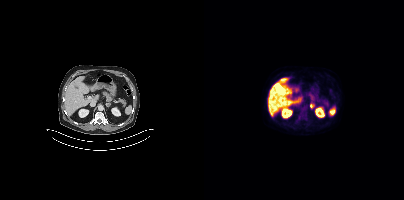
Coordinates are pixels of the whole 404×200 image, on the PET (right) panel. PSMA-avid tumor lesion bounding box (x1, y1, x2, y2): x1=310 y1=103 x2=314 y2=108.